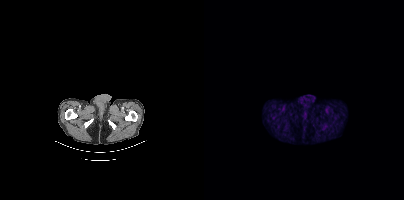
modality: PSMA PET/CT | tracer: 18F-PSMA | view: axial | PET matrix: 200×200
Negative for PSMA-avid disease on this slice.